modality: PSMA PET/CT | tracer: 18F | view: axial
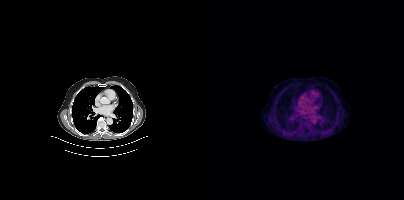
Negative for PSMA-avid disease on this slice.